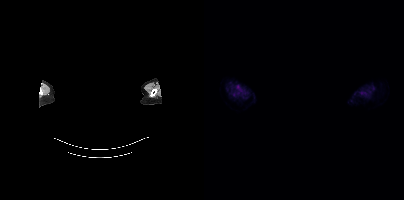
A rectangle over the head was blacked out to remove identifiable facial features.
This slice has no annotated PSMA-avid lesion.